- de-identified by setting a box covering the face to black before release
- Two-panel axial: CT | PSMA PET, [18F]PSMA-1007 tracer
- acquired on Siemens Biograph mCT Flow 20
- PET matrix 200×200, 4.1 mm in-plane voxel size
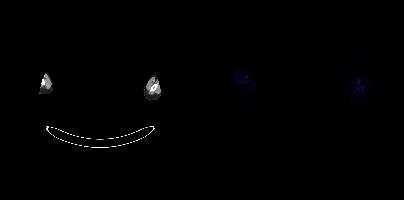
Findings: Negative for PSMA-avid disease on this slice.